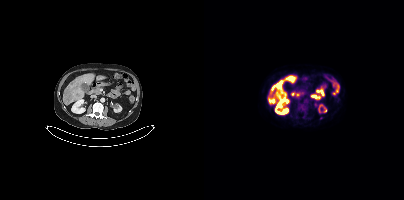
{"modality":"PSMA PET/CT","view":"axial","tracer":"18F-PSMA","image_size":[404,200],"boxes_on":"pet_panel","coord_format":"x0,y0,x1,y1","lesion_bboxes":[[276,82,281,87]],"small_foci_centers":[[321,118]]}